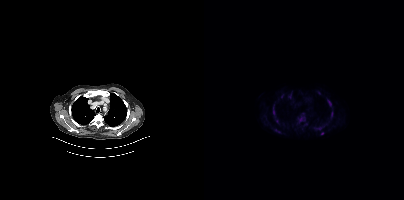
modality: PSMA PET/CT | tracer: 18F | view: axial
Coordinates are pixels of the whole 404×200 image, on the PET (right) panel. (showing 11 of 14 foci) PSMA-avid tumor lesion bounding boxes (x0,y0,x1,y1): [328,100,331,106]; [298,116,302,121]; [331,112,333,117]; [316,127,321,129]; [273,110,274,114]. Small PSMA-avid foci (2 to 4 PET voxels across) near (center x, center y): (322, 133); (276, 121); (281, 96); (289, 96); (275, 129); (278, 131).